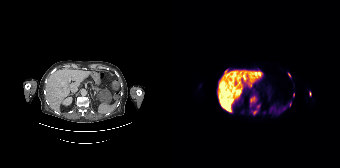
{"modality":"PSMA PET/CT","view":"axial","tracer":"18F","image_size":[340,168],"boxes_on":"pet_panel","coord_format":"x0,y0,x1,y1","partial":true,"lesion_bboxes":[[250,96,256,106],[252,105,260,114]],"small_foci_centers":[[310,93],[289,74],[293,94],[226,70]]}